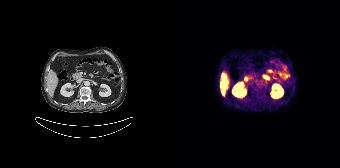
Coordinates are pixels of the whole 340×168 image, on the PET (right) panel. PSMA-avid tumor lesion bounding box (x1, y1, x2, y2): x1=220 y1=87 x2=224 y2=90. Small PSMA-avid focus (2 to 4 PET voxels across) near (center x, center y): (223, 93).